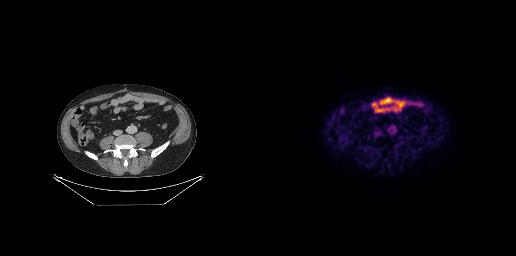
modality: PSMA PET/CT | tracer: 18F-PSMA | view: axial
Negative for PSMA-avid disease on this slice.